- any black rectangle over the head is a privacy mask, not anatomy
- Two-panel axial: CT | PSMA PET, 18F-PSMA tracer
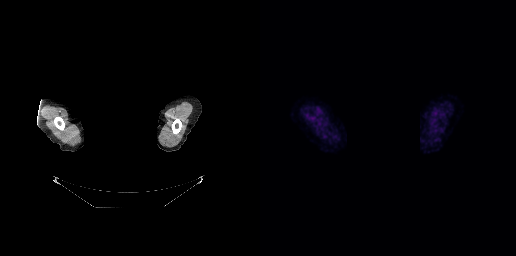
Findings: No PSMA-avid tumor lesions on this slice.